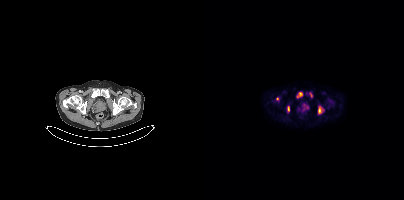
Technique: Left: CT. Right: PSMA PET, same axial level, 18F-PSMA tracer. slice position z = -1496 mm.
Findings: Coordinates are pixels of the whole 404×200 image, on the PET (right) panel. PSMA-avid tumor lesion bounding boxes (x1, y1, x2, y2): x1=318 y1=106 x2=323 y2=113 | x1=296 y1=92 x2=302 y2=98 | x1=287 y1=106 x2=289 y2=112 | x1=309 y1=92 x2=312 y2=97. Small PSMA-avid focus (2 to 4 PET voxels across) near (center x, center y): (277, 98).